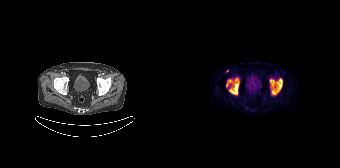
{"image_size":[340,168],"boxes_on":"pet_panel","coord_format":"x0,y0,x1,y1","lesion_bboxes":[[270,78,282,95],[229,78,239,94],[226,79,232,86]],"small_foci_centers":[[227,70]],"modality":"PSMA PET/CT","view":"axial","tracer":"18F-PSMA"}